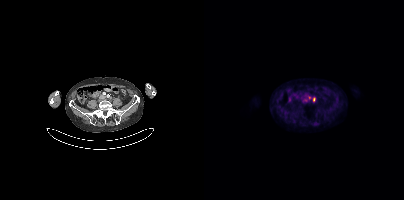
Findings: Coordinates are pixels of the whole 404×200 image, on the PET (right) panel. (showing 2 of 3 foci) PSMA-avid tumor lesion bounding box (x0, y0)-(x1, y1): (313, 97)-(315, 101). Small PSMA-avid focus (2 to 4 PET voxels across) near (center x, center y): (309, 97).
- Left: CT. Right: PSMA PET, same axial level, 18F-PSMA tracer
- PET matrix 200×200, 4.1 mm in-plane voxel size